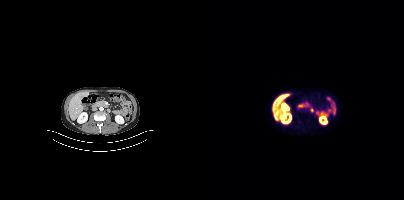
Left: CT. Right: PSMA PET, same axial level, 18F-PSMA tracer. Slice 158 of 377. PET matrix 200×200, 4.1 mm in-plane voxel size. Negative for PSMA-avid disease on this slice.